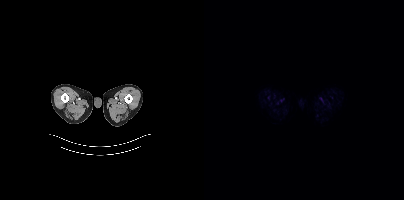
{"image_size":[404,200],"boxes_on":"pet_panel","coord_format":"x0,y0,x1,y1","psma_avid_lesions":false,"modality":"PSMA PET/CT","view":"axial","tracer":"18F-PSMA"}